modality: PSMA PET/CT | tracer: 18F-PSMA | view: axial | PET matrix: 200×200
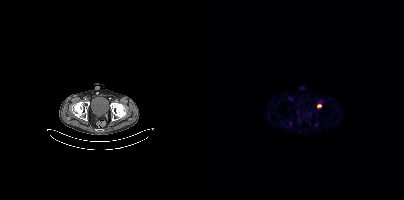
Coordinates are pixels of the whole 404×200 image, on the PET (right) panel. PSMA-avid tumor lesion bounding box (x0, y0)-(x1, y1): (317, 104)-(321, 108).